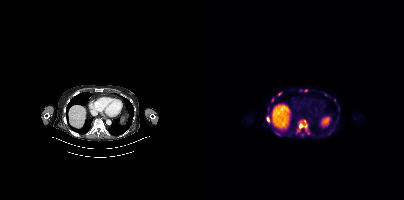
Left: CT. Right: PSMA PET, same axial level, 18F-PSMA tracer.
Coordinates are pixels of the whole 404×200 image, on the PET (right) panel. PSMA-avid tumor lesion bounding boxes (partial; 1 more focus not listed):
| # | x0 | y0 | x1 | y1 |
|---|---|---|---|---|
| 1 | 296 | 120 | 310 | 136 |
| 2 | 266 | 117 | 269 | 122 |
| 3 | 276 | 133 | 281 | 135 |
Small PSMA-avid foci (2 to 4 PET voxels across) near (center x, center y): (305, 90); (279, 93); (325, 94); (272, 99); (334, 100); (268, 109).